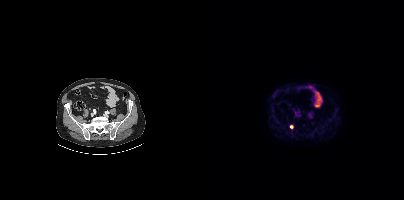
Coordinates are pixels of the whole 404×200 image, on the PET (right) panel. Small PSMA-avid focus (2 to 4 PET voxels across) near (center x, center y): (291, 126).